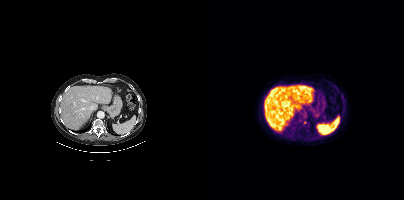
Coordinates are pixels of the whole 404×200 image, on the PET (right) panel. Small PSMA-avid focus (2 to 4 PET voxels across) near (center x, center y): (305, 122).